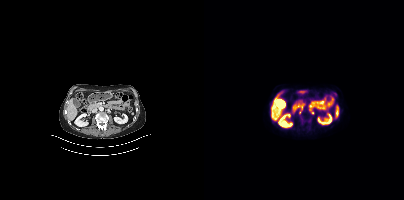
modality: PSMA PET/CT | tracer: [18F]PSMA-1007 | view: axial | PET matrix: 200×200
Coordinates are pixels of the whole 404×200 image, on the PET (right) panel. PSMA-avid tumor lesion bounding box (x1, y1, x2, y2): x1=299 y1=108 x2=302 y2=113. Small PSMA-avid focus (2 to 4 PET voxels across) near (center x, center y): (312, 112).